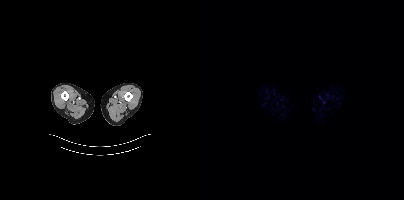
{"modality":"PSMA PET/CT","view":"axial","tracer":"18F-PSMA","image_size":[404,200],"boxes_on":"pet_panel","coord_format":"x0,y0,x1,y1","psma_avid_lesions":false}